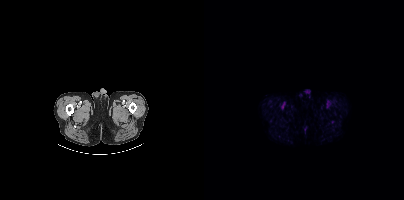
Negative for PSMA-avid disease on this slice.